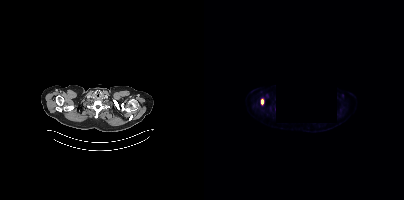
Privacy masking, with the pixels inside a rectangle set to black.
Coordinates are pixels of the whole 404×200 image, on the PET (right) panel. PSMA-avid tumor lesion bounding box (x1, y1, x2, y2): x1=261 y1=98 x2=264 y2=105.